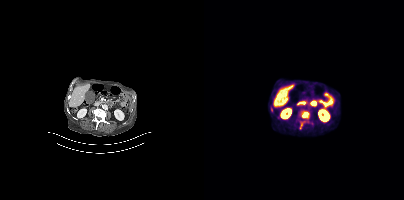
Coordinates are pixels of the whole 404×200 image, on the PET (right) panel. PSMA-avid tumor lesion bounding box (x1, y1, x2, y2): x1=298 y1=111 x2=310 y2=129.